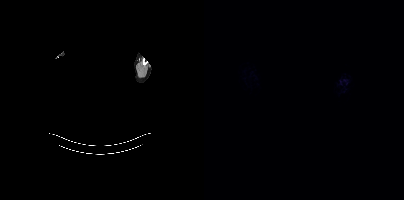
Paired axial CT (left) and PSMA PET (right), 18F-PSMA tracer. A rectangular block over the head has been blanked out for de-identification. This slice has no annotated PSMA-avid lesion.